Technique: Paired axial CT (left) and PSMA PET (right), 68Ga tracer. acquired on GE Discovery 690.
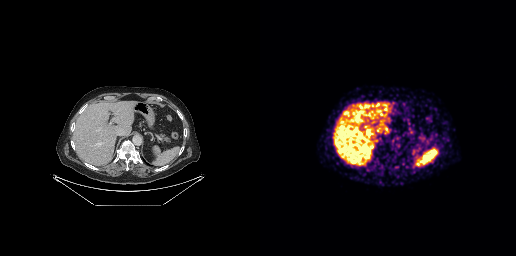
Findings: This slice has no annotated PSMA-avid lesion.